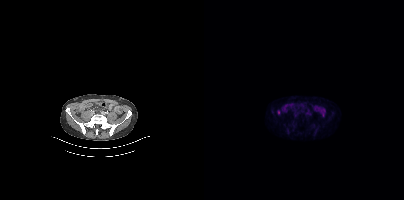
Coordinates are pixels of the whole 404×200 image, on the PET (right) panel. PSMA-avid tumor lesion bounding box (x1, y1, x2, y2): x1=277 y1=110 x2=280 y2=114. Left: CT. Right: PSMA PET, same axial level, 18F-PSMA tracer. Slice 138 of 435. PET matrix 200×200, 4.1 mm in-plane voxel size.